Left: CT. Right: PSMA PET, same axial level, 18F tracer. Slice position z = -1020 mm. PET matrix 200×200, 4.1 mm in-plane voxel size.
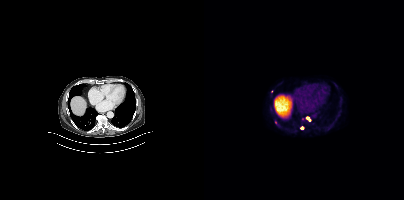
Coordinates are pixels of the whole 404×200 image, on the PET (right) panel. (showing 3 of 4 foci) Small PSMA-avid foci (2 to 4 PET voxels across) near (center x, center y): (275, 122); (307, 117); (302, 127).